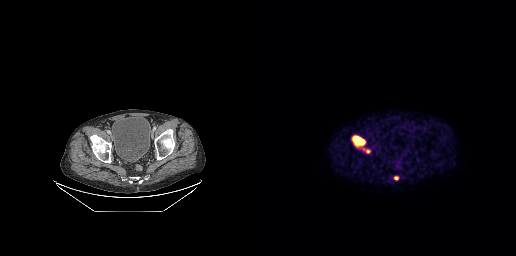
Coordinates are pixels of the whole 516×256 image, on the PET (right) panel. PSMA-avid tumor lesion bounding boxes (x1, y1, x2, y2): x1=354 y1=136 x2=370 y2=153; x1=394 y1=176 x2=398 y2=179.